- Paired axial CT (left) and PSMA PET (right), 18F tracer
- acquired on Siemens Biograph 64-4R TruePoint
- PET matrix 168×168, 4.1 mm in-plane voxel size
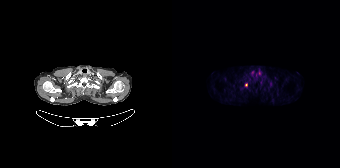
Findings: Coordinates are pixels of the whole 340×168 image, on the PET (right) panel. Small PSMA-avid focus (2 to 4 PET voxels across) near (center x, center y): (246, 84).